- Left: CT. Right: PSMA PET, same axial level, 18F tracer
- slice position z = -2 mm
- PET matrix 200×200, 4.1 mm in-plane voxel size
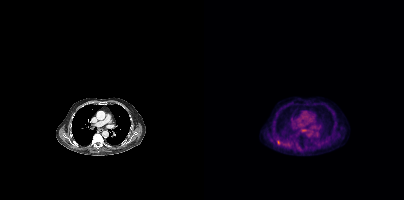
Findings: Coordinates are pixels of the whole 404×200 image, on the PET (right) panel. PSMA-avid tumor lesion bounding box (x1, y1, x2, y2): x1=277 y1=140 x2=280 y2=144. Small PSMA-avid focus (2 to 4 PET voxels across) near (center x, center y): (273, 121).